modality: PSMA PET/CT | tracer: [18F]PSMA-1007 | view: axial | PET matrix: 256×256
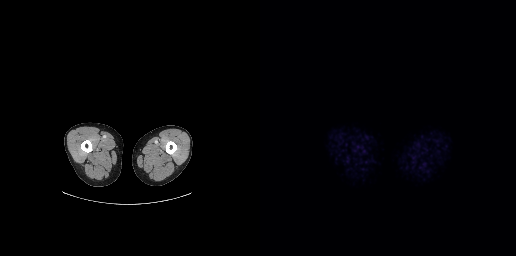
No tumor lesions annotated on this slice.